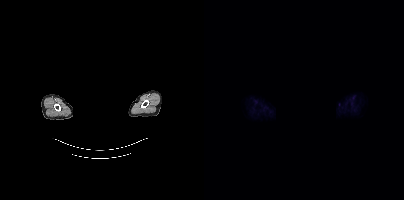
Negative for PSMA-avid disease on this slice. Two-panel axial: CT | PSMA PET, 18F tracer. Acquired on Siemens Biograph mCT Flow 20. An anonymization step blacked out a rectangle over the head in this scan.